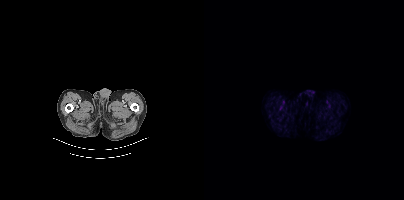
- Paired axial CT (left) and PSMA PET (right), [18F]PSMA-1007 tracer
- slice 21 of 429
- PET matrix 200×200, 4.1 mm in-plane voxel size
Findings: No tumor lesions annotated on this slice.